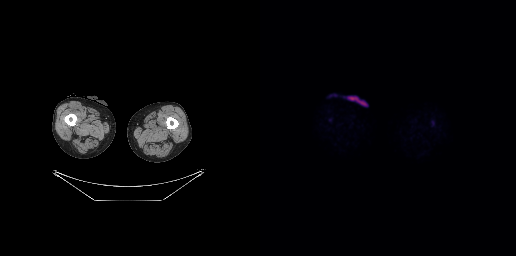
- Two-panel axial: CT | PSMA PET, 18F-PSMA tracer
- PET matrix 256×256, 2.7 mm in-plane voxel size
Findings: This slice has no annotated PSMA-avid lesion.